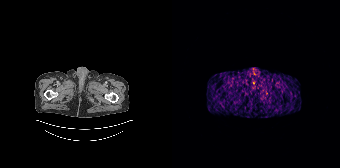
No tumor lesions annotated on this slice. Left: CT. Right: PSMA PET, same axial level, [68Ga]Ga-PSMA-11 tracer. Acquired on Siemens Biograph 64-4R TruePoint. Slice 33 of 195.